Paired axial CT (left) and PSMA PET (right), 18F-PSMA tracer. PET matrix 200×200, 4.1 mm in-plane voxel size.
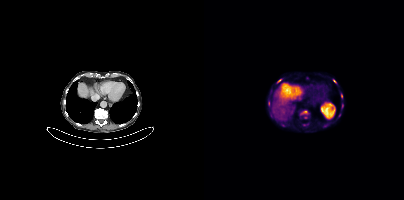
Coordinates are pixels of the whole 404×200 image, on the PET (right) panel. PSMA-avid tumor lesion bounding boxes:
| # | x0 | y0 | x1 | y1 |
|---|---|---|---|---|
| 1 | 302 | 111 | 307 | 113 |
| 2 | 277 | 79 | 281 | 82 |
Small PSMA-avid foci (2 to 4 PET voxels across) near (center x, center y): (341, 95); (334, 81); (342, 106).